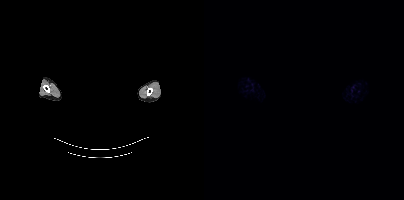
Privacy masking over the head, with the pixels inside a rectangle set to black. Left: CT. Right: PSMA PET, same axial level, 18F-PSMA tracer. Acquired on Siemens Biograph mCT Flow 20. This slice has no annotated PSMA-avid lesion.